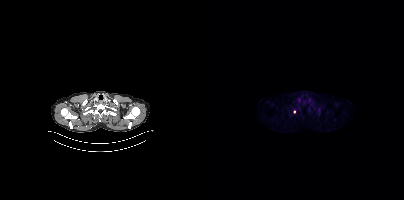
Coordinates are pixels of the whole 404×200 image, on the PET (right) panel. Small PSMA-avid focus (2 to 4 PET voxels across) near (center x, center y): (294, 111).